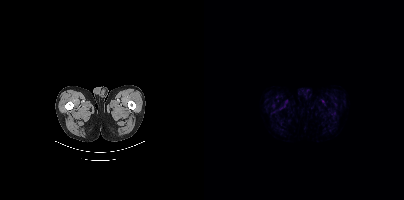
- Two-panel axial: CT | PSMA PET, [18F]PSMA-1007 tracer
- acquired on Siemens Biograph mCT Flow 20
- slice position z = -1663 mm
- PET matrix 200×200, 4.1 mm in-plane voxel size
Findings: No PSMA-avid tumor lesions on this slice.